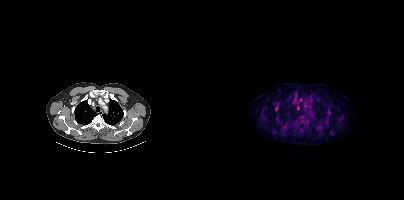
Findings: Coordinates are pixels of the whole 404×200 image, on the PET (right) panel. (showing 3 of 4 foci) Small PSMA-avid foci (2 to 4 PET voxels across) near (center x, center y): (300, 99); (276, 109); (328, 114).
- Paired axial CT (left) and PSMA PET (right), 18F tracer
- slice position z = -945 mm